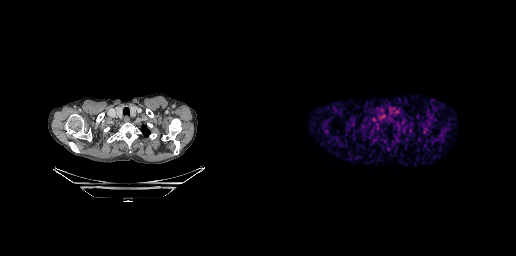
This slice has no annotated PSMA-avid lesion.